Technique: Two-panel axial: CT | PSMA PET, [18F]PSMA-1007 tracer. slice 31 of 403. PET matrix 200×200, 4.1 mm in-plane voxel size.
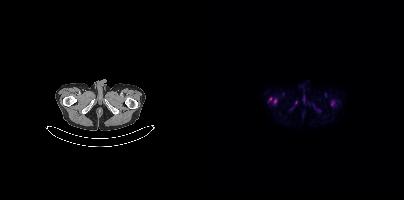
Findings: Coordinates are pixels of the whole 404×200 image, on the PET (right) panel. (showing 2 of 4 foci) Small PSMA-avid foci (2 to 4 PET voxels across) near (center x, center y): (275, 101) | (270, 98).